Two-panel axial: CT | PSMA PET, [18F]PSMA-1007 tracer. Slice position z = -1161 mm.
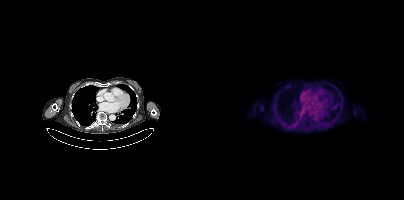
Negative for PSMA-avid disease on this slice.